modality: PSMA PET/CT | tracer: 68Ga | view: axial | PET matrix: 168×168
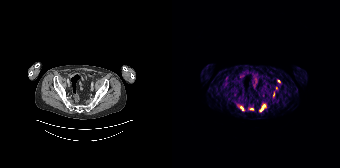
Coordinates are pixels of the whole 340×168 image, on the PET (right) panel. (showing 4 of 5 foci) PSMA-avid tumor lesion bounding boxes (x0, y0)-(x1, y1): (260, 105)-(264, 111) | (240, 106)-(243, 110). Small PSMA-avid foci (2 to 4 PET voxels across) near (center x, center y): (251, 108) | (278, 80).